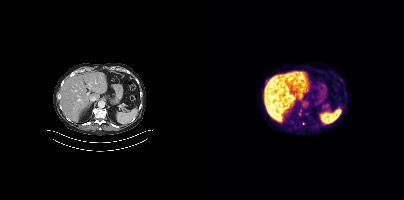
{"modality":"PSMA PET/CT","view":"axial","tracer":"18F-PSMA","image_size":[404,200],"boxes_on":"pet_panel","coord_format":"x0,y0,x1,y1","partial":true,"lesion_bboxes":[]}